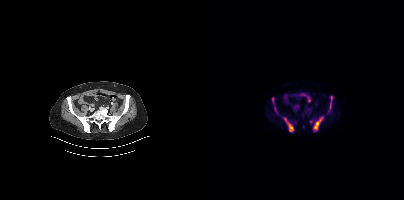
Findings: Coordinates are pixels of the whole 404×200 image, on the PET (right) panel. (showing 6 of 7 foci) PSMA-avid tumor lesion bounding boxes (x1, y1, x2, y2): x1=313 y1=117 x2=323 y2=131 / x1=284 y1=118 x2=293 y2=132 / x1=331 y1=96 x2=332 y2=100 / x1=330 y1=103 x2=331 y2=108. Small PSMA-avid foci (2 to 4 PET voxels across) near (center x, center y): (272, 99) / (310, 121).
Technique: Two-panel axial: CT | PSMA PET, 18F-PSMA tracer. acquired on Siemens Biograph mCT Flow 20. slice position z = -1404 mm. PET matrix 200×200, 4.1 mm in-plane voxel size.